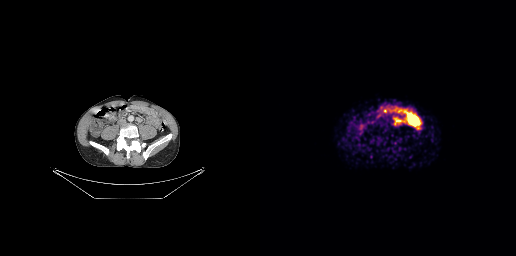
Two-panel axial: CT | PSMA PET, 68Ga-PSMA tracer. Slice position z = -696 mm. Coordinates are pixels of the whole 516×256 image, on the PET (right) panel. Small PSMA-avid focus (2 to 4 PET voxels across) near (center x, center y): (395, 125).